Technique: Paired axial CT (left) and PSMA PET (right), 18F tracer. slice position z = 1377 mm. PET matrix 200×200, 4.1 mm in-plane voxel size.
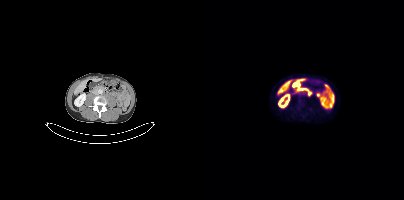
Findings: Coordinates are pixels of the whole 404×200 image, on the PET (right) panel. PSMA-avid tumor lesion bounding box (x0, y0)-(x1, y1): (298, 99)-(302, 104).